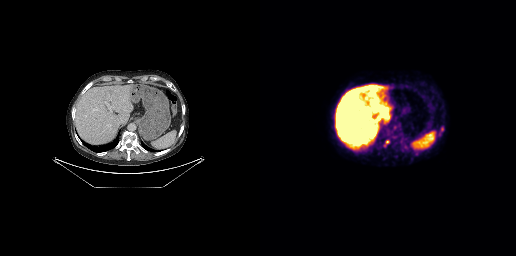
Findings: Coordinates are pixels of the whole 516×256 image, on the PET (right) panel. PSMA-avid tumor lesion bounding boxes (x0, y0)-(x1, y1): (384, 140)-(389, 146) / (441, 127)-(443, 131). Small PSMA-avid focus (2 to 4 PET voxels across) near (center x, center y): (371, 93).
Technique: Paired axial CT (left) and PSMA PET (right), 18F tracer. slice position z = -325 mm. PET matrix 256×256, 2.7 mm in-plane voxel size.